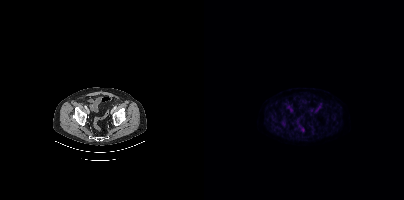
This slice has no annotated PSMA-avid lesion.